A rectangular privacy mask was applied before release. Two-panel axial: CT | PSMA PET, [18F]PSMA-1007 tracer.
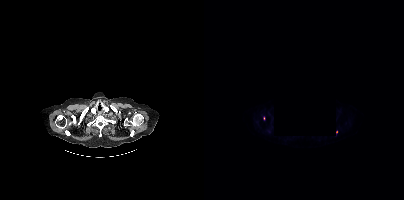
Coordinates are pixels of the whole 404×200 image, on the PET (right) panel. Small PSMA-avid foci (2 to 4 PET voxels across) near (center x, center y): (263, 118) | (336, 131).